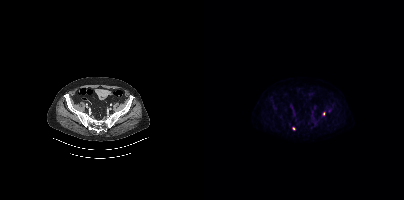
Coordinates are pixels of the whole 404×200 image, on the PET (right) panel. (showing 2 of 3 foci) Small PSMA-avid foci (2 to 4 PET voxels across) near (center x, center y): (293, 128); (323, 113).